- Paired axial CT (left) and PSMA PET (right), [18F]PSMA-1007 tracer
- acquired on Siemens Biograph mCT Flow 20
- PET matrix 200×200, 4.1 mm in-plane voxel size
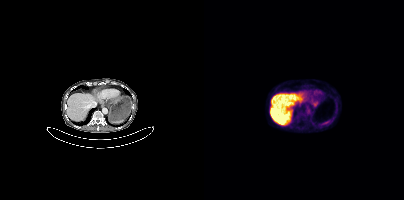
Findings: This slice has no annotated PSMA-avid lesion.